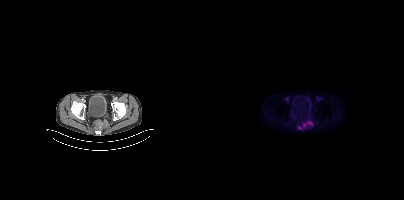
modality: PSMA PET/CT | tracer: 18F-PSMA | view: axial | PET matrix: 200×200
Coordinates are pixels of the whole 404×200 image, on the PET (right) panel. PSMA-avid tumor lesion bounding box (x0,y0,x1,y1): [308,121,312,124]. Small PSMA-avid foci (2 to 4 PET voxels across) near (center x, center y): (298, 127); (304, 124).